Technique: Left: CT. Right: PSMA PET, same axial level, [18F]PSMA-1007 tracer. acquired on GE Discovery 690. slice position z = -95 mm.
Note: Privacy masking over the head, with the pixels inside a rectangle set to black.
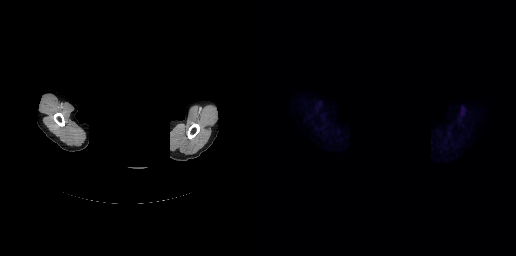
Findings: This slice has no annotated PSMA-avid lesion.